Technique: Left: CT. Right: PSMA PET, same axial level, 18F tracer. slice 207 of 263.
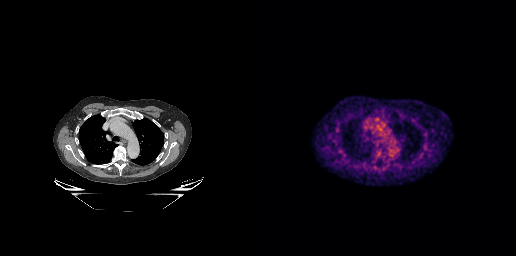
Findings: Coordinates are pixels of the whole 516×256 image, on the PET (right) panel. Small PSMA-avid focus (2 to 4 PET voxels across) near (center x, center y): (378, 154).